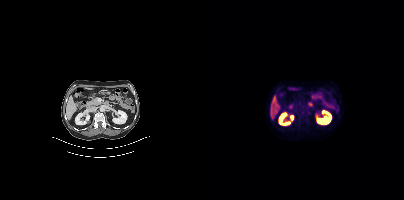
No PSMA-avid tumor lesions on this slice.